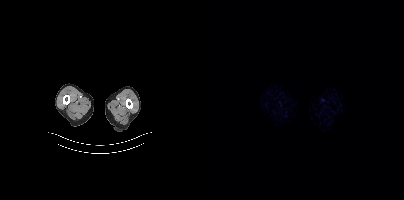
- Left: CT. Right: PSMA PET, same axial level, [18F]PSMA-1007 tracer
- PET matrix 200×200, 4.1 mm in-plane voxel size
Findings: No PSMA-avid tumor lesions on this slice.